Two-panel axial: CT | PSMA PET, 18F-PSMA tracer. Acquired on Siemens Biograph mCT Flow 20.
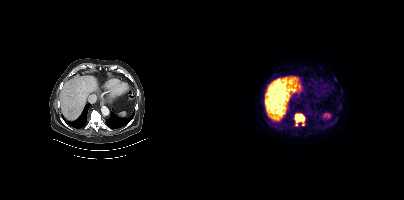
Coordinates are pixels of the whole 404×200 image, on the PET (right) panel. PSMA-avid tumor lesion bounding boxes:
| # | x0 | y0 | x1 | y1 |
|---|---|---|---|---|
| 1 | 294 | 113 | 304 | 125 |
| 2 | 334 | 77 | 336 | 81 |